Two-panel axial: CT | PSMA PET, [18F]PSMA-1007 tracer.
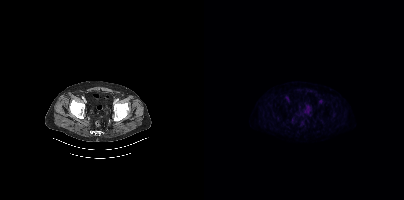
No tumor lesions annotated on this slice.